modality: PSMA PET/CT | tracer: 18F | view: axial | PET matrix: 200×200
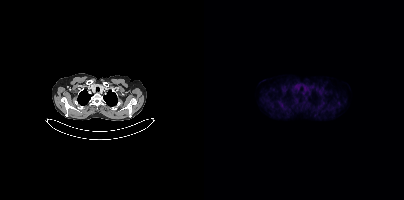
This slice has no annotated PSMA-avid lesion.